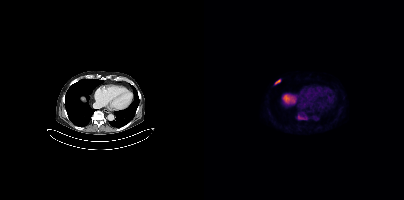
Coordinates are pixels of the whole 404×200 image, on the PET (right) panel. PSMA-avid tumor lesion bounding boxes (x0, y0)-(x1, y1): (298, 115)-(306, 119) / (274, 79)-(280, 84).